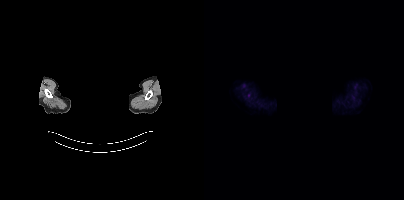
modality: PSMA PET/CT | tracer: 18F-PSMA | view: axial | PET matrix: 200×200 | de-identification: head region blacked out before release
Only PSMA-avid lesion pieces thinner than 2 PET voxels on this slice (not listed).